Technique: Paired axial CT (left) and PSMA PET (right), 18F tracer. PET matrix 200×200, 4.1 mm in-plane voxel size.
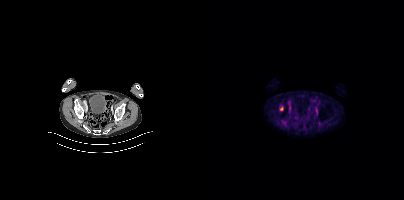
Findings: Coordinates are pixels of the whole 404×200 image, on the PET (right) panel. Small PSMA-avid focus (2 to 4 PET voxels across) near (center x, center y): (281, 108).